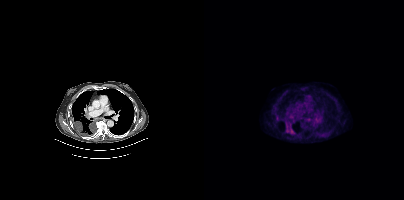
Coordinates are pixels of the whole 404×200 image, on the PET (right) panel. PSMA-avid tumor lesion bounding boxes (x0, y0)-(x1, y1): (286, 125)-(293, 134) | (276, 115)-(278, 119).